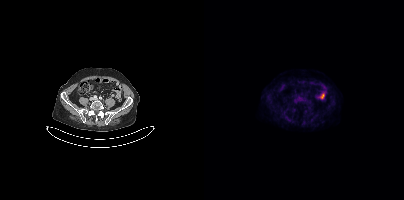
Technique: Two-panel axial: CT | PSMA PET, 18F-PSMA tracer. PET matrix 200×200, 4.1 mm in-plane voxel size.
Findings: No tumor lesions annotated on this slice.